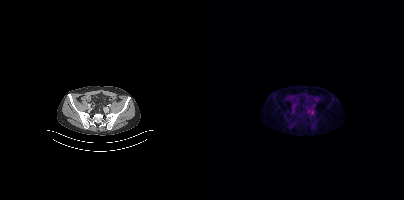
{"image_size":[404,200],"boxes_on":"pet_panel","coord_format":"x0,y0,x1,y1","lesion_bboxes":[],"small_foci_centers":[[312,112]],"modality":"PSMA PET/CT","view":"axial","tracer":"[18F]PSMA-1007"}